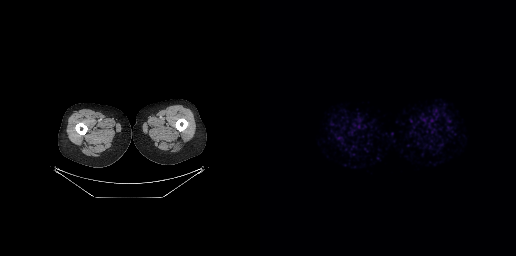
Two-panel axial: CT | PSMA PET, 68Ga-PSMA tracer. PET matrix 256×256, 2.7 mm in-plane voxel size. No tumor lesions annotated on this slice.